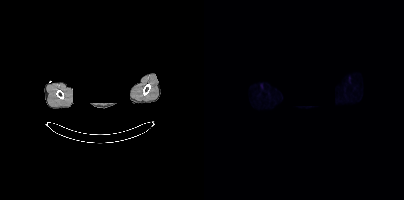
- face de-identified by blanking a block of the head
- Paired axial CT (left) and PSMA PET (right), 18F tracer
Findings: Negative for PSMA-avid disease on this slice.